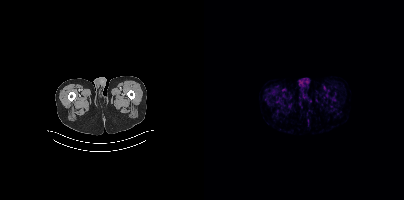
No PSMA-avid tumor lesions on this slice.